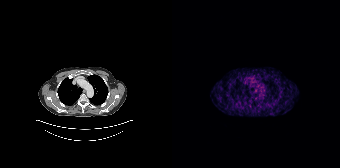
- Two-panel axial: CT | PSMA PET, 68Ga tracer
- slice 155 of 195
- PET matrix 168×168, 4.1 mm in-plane voxel size
Findings: No tumor lesions annotated on this slice.